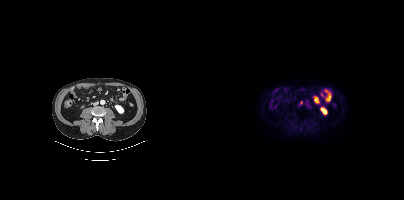
- Left: CT. Right: PSMA PET, same axial level, 18F tracer
- slice position z = -1277 mm
Findings: Coordinates are pixels of the whole 404×200 image, on the PET (right) panel. Small PSMA-avid focus (2 to 4 PET voxels across) near (center x, center y): (301, 102).